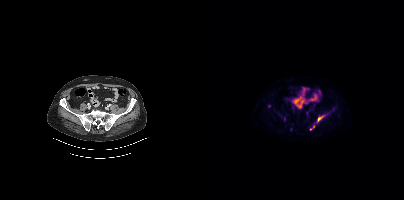
Coordinates are pixels of the whole 404×200 image, on the PET (right) panel. (showing 3 of 4 foci) PSMA-avid tumor lesion bounding boxes (x0, y0)-(x1, y1): (317, 115)-(323, 121) / (283, 117)-(285, 121). Small PSMA-avid focus (2 to 4 PET voxels across) near (center x, center y): (312, 126).